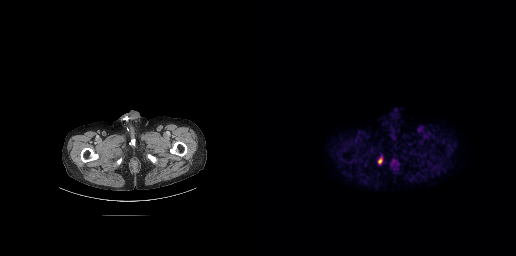
Left: CT. Right: PSMA PET, same axial level, [18F]PSMA-1007 tracer. Slice 30 of 263. Coordinates are pixels of the whole 516×256 image, on the PET (right) panel. PSMA-avid tumor lesion bounding box (x0, y0)-(x1, y1): (378, 158)-(381, 163). Small PSMA-avid focus (2 to 4 PET voxels across) near (center x, center y): (395, 164).